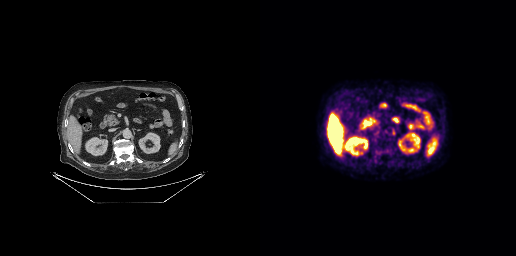
modality: PSMA PET/CT | tracer: 18F-PSMA | view: axial
Coordinates are pixels of the whole 516×256 image, on the PET (right) panel. PSMA-avid tumor lesion bounding box (x0, y0)-(x1, y1): (392, 129)-(395, 135). Small PSMA-avid focus (2 to 4 PET voxels across) near (center x, center y): (377, 132).